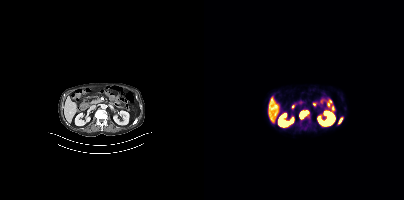
{"modality":"PSMA PET/CT","view":"axial","tracer":"[18F]PSMA-1007","image_size":[404,200],"boxes_on":"pet_panel","coord_format":"x0,y0,x1,y1","lesion_bboxes":[[300,111,309,119],[306,117,310,121],[338,118,342,123]]}